Technique: Paired axial CT (left) and PSMA PET (right), [18F]PSMA-1007 tracer. PET matrix 200×200, 4.1 mm in-plane voxel size.
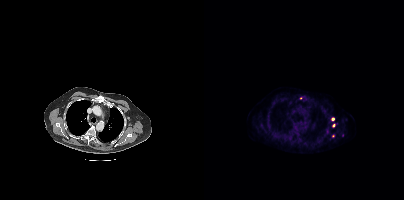
Findings: Coordinates are pixels of the whole 404×200 image, on the PET (right) panel. (showing 2 of 4 foci) Small PSMA-avid foci (2 to 4 PET voxels across) near (center x, center y): (333, 125) (332, 118).